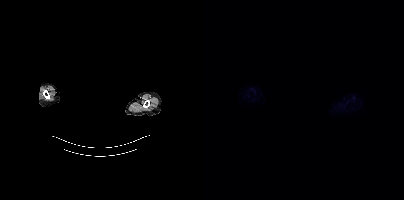
Face de-identified by blanking a block of the head. Paired axial CT (left) and PSMA PET (right), 18F-PSMA tracer. Acquired on Siemens Biograph mCT Flow 20. PET matrix 200×200, 4.1 mm in-plane voxel size. No PSMA-avid tumor lesions on this slice.